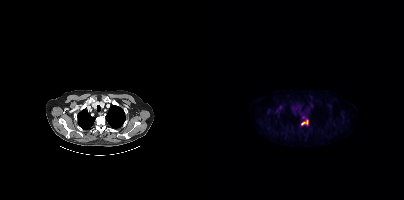
- Left: CT. Right: PSMA PET, same axial level, 18F tracer
- PET matrix 200×200, 4.1 mm in-plane voxel size
Findings: Coordinates are pixels of the whole 404×200 image, on the PET (right) panel. PSMA-avid tumor lesion bounding box (x0,y0,x1,y1): [301,120,308,125].